- Paired axial CT (left) and PSMA PET (right), [18F]PSMA-1007 tracer
- slice position z = -1367 mm
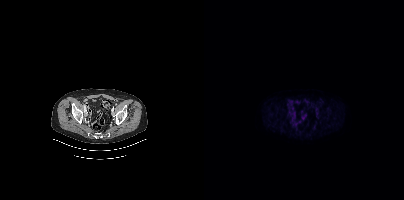
Findings: Negative for PSMA-avid disease on this slice.